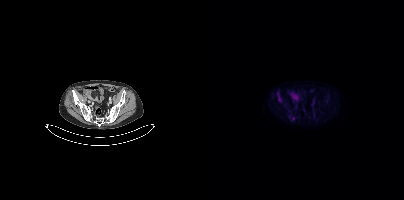
No PSMA-avid tumor lesions on this slice.
modality: PSMA PET/CT | tracer: [18F]PSMA-1007 | view: axial